- Left: CT. Right: PSMA PET, same axial level, [18F]PSMA-1007 tracer
- acquired on Siemens Biograph mCT Flow 20
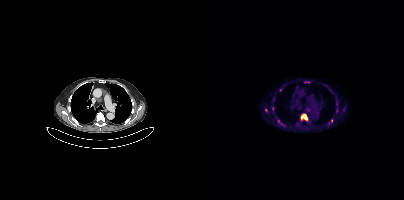
Findings: Coordinates are pixels of the whole 404×200 image, on the PET (right) panel. (showing 4 of 6 foci) PSMA-avid tumor lesion bounding box (x0,y0,x1,y1): [301,114,307,120]. Small PSMA-avid foci (2 to 4 PET voxels across) near (center x, center y): (280, 90), (265, 110), (331, 120).